Technique: Two-panel axial: CT | PSMA PET, 18F-PSMA tracer. acquired on Siemens Biograph 64-4R TruePoint.
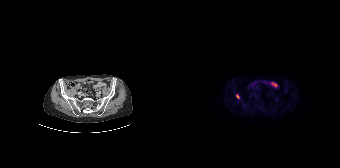
Findings: Coordinates are pixels of the whole 340×168 image, on the PET (right) panel. PSMA-avid tumor lesion bounding box (x0,y0,x1,y1): [236,94,239,98].